Technique: Left: CT. Right: PSMA PET, same axial level, 68Ga-PSMA tracer. slice 69 of 299.
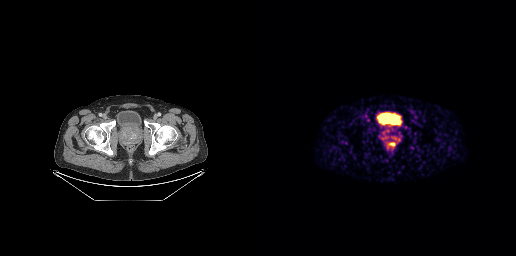
Findings: Coordinates are pixels of the whole 516×256 image, on the PET (right) panel. Small PSMA-avid focus (2 to 4 PET voxels across) near (center x, center y): (392, 144).